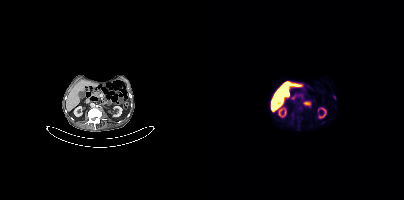
{"modality":"PSMA PET/CT","view":"axial","tracer":"18F","image_size":[404,200],"boxes_on":"pet_panel","coord_format":"x0,y0,x1,y1","lesion_bboxes":[],"small_foci_centers":[[334,97]]}